- Two-panel axial: CT | PSMA PET, 18F-PSMA tracer
- acquired on Siemens Biograph mCT Flow 20
- slice position z = -612 mm
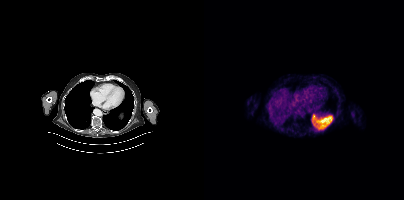
Findings: No PSMA-avid tumor lesions on this slice.